modality: PSMA PET/CT | tracer: 18F-PSMA | view: axial
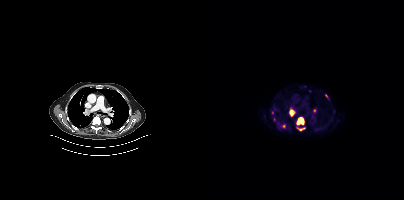
Coordinates are pixels of the whole 404×200 image, on the PET (right) panel. (showing 8 of 10 foci) PSMA-avid tumor lesion bounding boxes (x1, y1, x2, y2): x1=297 y1=117 x2=304 y2=124; x1=290 y1=109 x2=294 y2=115; x1=297 y1=128 x2=303 y2=130. Small PSMA-avid foci (2 to 4 PET voxels across) near (center x, center y): (272, 112); (284, 126); (274, 119); (326, 95); (314, 110).